Technique: Two-panel axial: CT | PSMA PET, 18F tracer.
Note: An anonymization step blacked out a rectangle over the head in this scan.
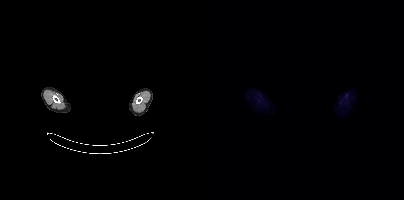
Findings: No tumor lesions annotated on this slice.